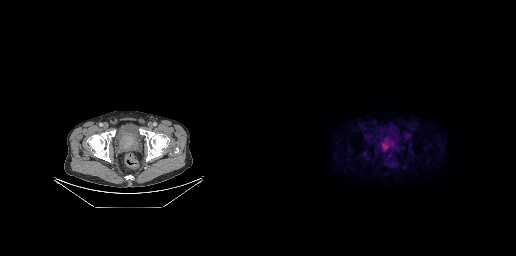
modality: PSMA PET/CT | tracer: 18F | view: axial
Coordinates are pixels of the whole 516×256 image, on the PET (right) panel. PSMA-avid tumor lesion bounding box (x0,y0,x1,y1): [381,137,394,149].